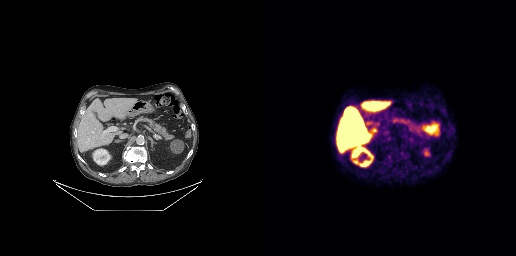
Paired axial CT (left) and PSMA PET (right), [18F]PSMA-1007 tracer. Slice 169 of 299. PET matrix 256×256, 2.7 mm in-plane voxel size. Negative for PSMA-avid disease on this slice.